Technique: Paired axial CT (left) and PSMA PET (right), 18F tracer. slice position z = -1167 mm.
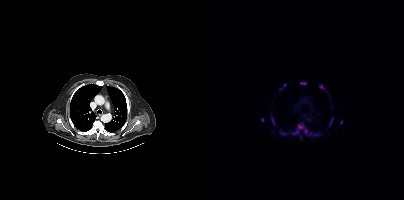
Findings: Coordinates are pixels of the whole 404×200 image, on the PET (right) panel. (showing 11 of 13 foci) PSMA-avid tumor lesion bounding boxes (x0,y0,x1,y1): [291,122,307,135], [280,132,286,135], [271,117,275,124], [300,82,306,84], [320,85,324,89], [329,118,332,126], [300,135,302,139]. Small PSMA-avid foci (2 to 4 PET voxels across) near (center x, center y): (262, 119), (315, 134), (284, 85), (341, 121).